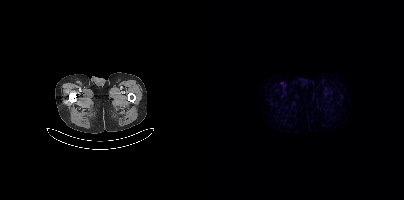
Left: CT. Right: PSMA PET, same axial level, 18F-PSMA tracer. PET matrix 200×200, 4.1 mm in-plane voxel size. No PSMA-avid tumor lesions on this slice.